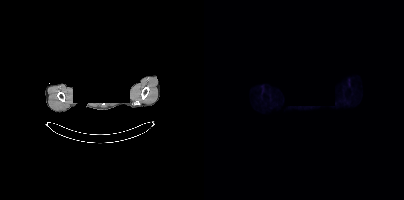
Paired axial CT (left) and PSMA PET (right), [18F]PSMA-1007 tracer. Acquired on Siemens Biograph mCT Flow 20. Slice 394 of 448. PET matrix 200×200, 4.1 mm in-plane voxel size. Head region blanked for anonymization (face removed). Negative for PSMA-avid disease on this slice.